Paired axial CT (left) and PSMA PET (right), 18F-PSMA tracer. PET matrix 200×200, 4.1 mm in-plane voxel size.
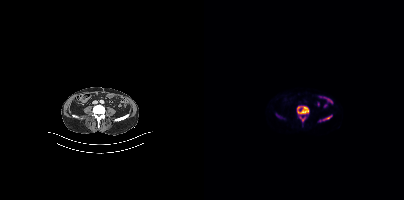
Coordinates are pixels of the whole 404×200 image, on the PET (right) panel. (showing 3 of 4 foci) PSMA-avid tumor lesion bounding boxes (x0,y0,x1,y1): [297,106,309,114]; [299,116,305,121]; [325,116,331,119].